modality: PSMA PET/CT | tracer: 18F-PSMA | view: axial | PET matrix: 200×200
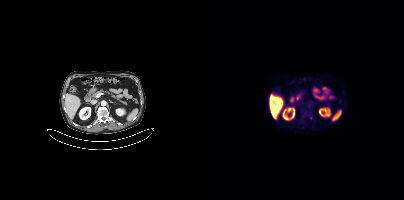
Coordinates are pixels of the whole 404×200 image, on the PET (right) panel. (showing 2 of 3 foci) PSMA-avid tumor lesion bounding box (x0, y0)-(x1, y1): (303, 112)-(306, 116). Small PSMA-avid focus (2 to 4 PET voxels across) near (center x, center y): (309, 105).